Paired axial CT (left) and PSMA PET (right), 18F-PSMA tracer. Acquired on Siemens Biograph mCT Flow 20.
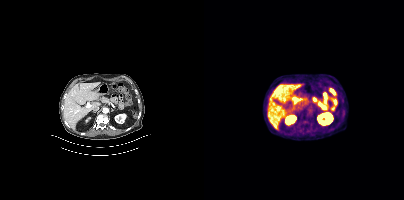
No PSMA-avid tumor lesions on this slice.